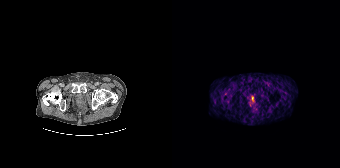
Coordinates are pixels of the whole 340×168 image, on the PET (right) panel. Small PSMA-avid focus (2 to 4 PET voxels across) near (center x, center y): (252, 99). Two-panel axial: CT | PSMA PET, 68Ga tracer. PET matrix 168×168, 4.1 mm in-plane voxel size.